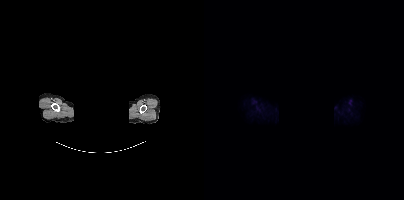
Findings: No PSMA-avid tumor lesions on this slice.
- Paired axial CT (left) and PSMA PET (right), 18F-PSMA tracer
- acquired on Siemens Biograph mCT Flow 20
- slice 373 of 417
- PET matrix 200×200, 4.1 mm in-plane voxel size
- a rectangular block over the head has been blanked out for de-identification